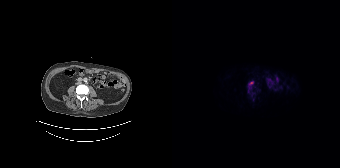
Paired axial CT (left) and PSMA PET (right), [18F]PSMA-1007 tracer. Slice 72 of 165. Coordinates are pixels of the whole 340×168 image, on the PET (right) panel. (showing 4 of 5 foci) PSMA-avid tumor lesion bounding boxes (x1, y1, x2, y2): x1=248 y1=87 x2=252 y2=93 / x1=248 y1=81 x2=253 y2=85 / x1=251 y1=92 x2=254 y2=96. Small PSMA-avid focus (2 to 4 PET voxels across) near (center x, center y): (253, 99).